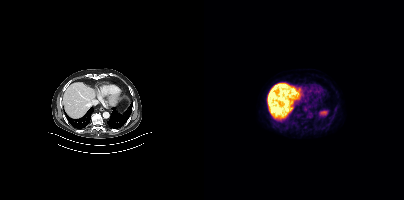
Technique: Two-panel axial: CT | PSMA PET, [18F]PSMA-1007 tracer. slice position z = -622 mm. PET matrix 200×200, 4.1 mm in-plane voxel size.
Findings: This slice has no annotated PSMA-avid lesion.